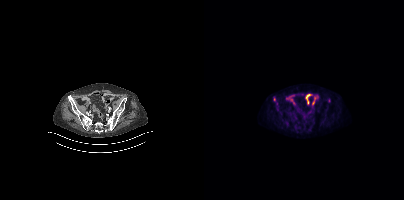
Findings: Coordinates are pixels of the whole 404×200 image, on the PET (right) panel. (showing 2 of 3 foci) Small PSMA-avid foci (2 to 4 PET voxels across) near (center x, center y): (274, 99); (276, 107).
Technique: Two-panel axial: CT | PSMA PET, [18F]PSMA-1007 tracer.